Left: CT. Right: PSMA PET, same axial level, 18F tracer. Slice position z = -410 mm.
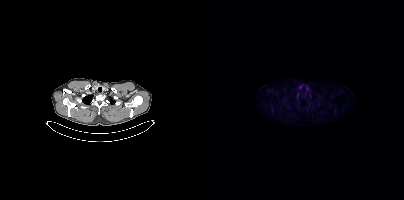
This slice has no annotated PSMA-avid lesion.